Two-panel axial: CT | PSMA PET, 18F tracer. Slice position z = -817 mm.
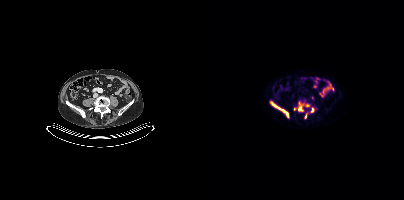
Coordinates are pixels of the whole 404×200 image, on the PET (right) panel. PSMA-avid tumor lesion bounding boxes:
| # | x0 | y0 | x1 | y1 |
|---|---|---|---|---|
| 1 | 270 | 102 | 288 | 117 |
| 2 | 298 | 106 | 303 | 111 |
| 3 | 310 | 108 | 313 | 112 |
| 4 | 305 | 113 | 307 | 118 |
Small PSMA-avid foci (2 to 4 PET voxels across) near (center x, center y): (306, 105); (299, 103); (294, 109); (302, 104).